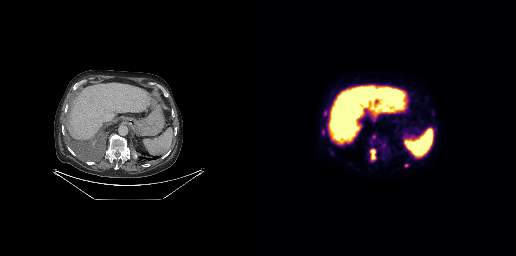
Findings: Coordinates are pixels of the whole 516×256 image, on the PET (right) panel. PSMA-avid tumor lesion bounding boxes (x0,y0,x1,y1): [370,148,376,160]; [321,128,326,135]; [324,110,327,116]; [372,135,374,139]; [404,166,408,167].
Technique: Left: CT. Right: PSMA PET, same axial level, 18F-PSMA tracer. acquired on GE Discovery 690. slice 172 of 299.